Two-panel axial: CT | PSMA PET, 68Ga-PSMA tracer.
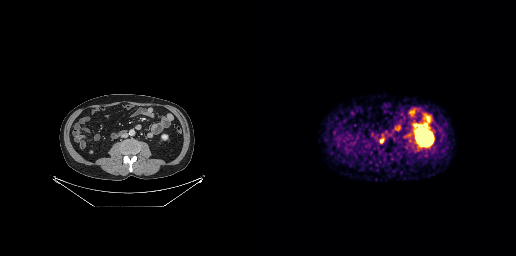
Coordinates are pixels of the whole 516×256 image, on the PET (right) panel. PSMA-avid tumor lesion bounding boxes:
| # | x0 | y0 | x1 | y1 |
|---|---|---|---|---|
| 1 | 380 | 139 | 383 | 143 |